Technique: Two-panel axial: CT | PSMA PET, [18F]PSMA-1007 tracer. slice position z = -738 mm.
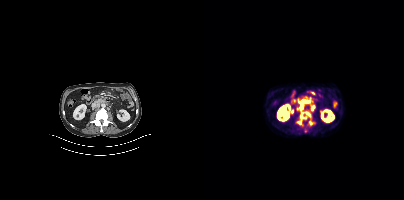
Findings: Coordinates are pixels of the whole 404×200 image, on the PET (right) panel. (showing 3 of 4 foci) PSMA-avid tumor lesion bounding boxes (x1, y1, x2, y2): x1=297 y1=100 x2=311 y2=124 / x1=307 y1=121 x2=312 y2=125 / x1=311 y1=106 x2=314 y2=110.